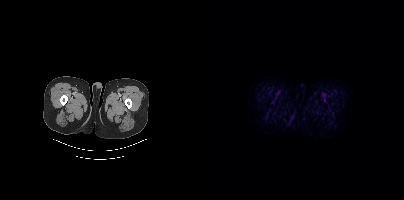
No PSMA-avid tumor lesions on this slice. Paired axial CT (left) and PSMA PET (right), [18F]PSMA-1007 tracer. PET matrix 200×200, 4.1 mm in-plane voxel size.